Technique: Left: CT. Right: PSMA PET, same axial level, 18F tracer. acquired on Siemens Biograph 64-4R TruePoint. slice 38 of 135.
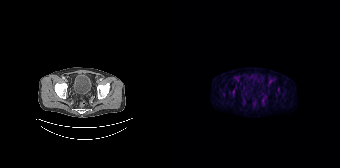
Findings: Coordinates are pixels of the whole 340×168 image, on the PET (right) panel. Small PSMA-avid focus (2 to 4 PET voxels across) near (center x, center y): (233, 91).